Left: CT. Right: PSMA PET, same axial level, 68Ga-PSMA tracer. Slice 37 of 195.
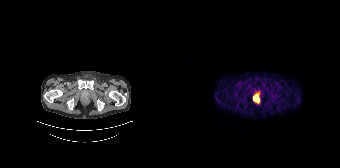
Coordinates are pixels of the whole 340×168 image, on the PET (right) panel. PSMA-avid tumor lesion bounding box (x1, y1, x2, y2): x1=253 y1=96 x2=259 y2=102.